Two-panel axial: CT | PSMA PET, 18F tracer. Acquired on Siemens Biograph 64-4R TruePoint. Slice 87 of 165.
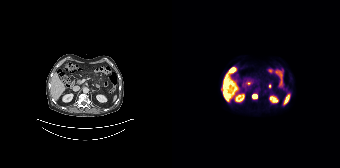
Coordinates are pixels of the whole 340×168 image, on the PET (right) panel. PSMA-avid tumor lesion bounding box (x0, y0)-(x1, y1): (252, 94)-(257, 98).